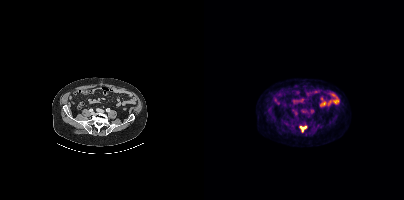
Technique: Two-panel axial: CT | PSMA PET, [18F]PSMA-1007 tracer. slice 165 of 415. PET matrix 200×200, 4.1 mm in-plane voxel size.
Findings: Coordinates are pixels of the whole 404×200 image, on the PET (right) panel. PSMA-avid tumor lesion bounding box (x1, y1, x2, y2): x1=299 y1=125 x2=306 y2=132.